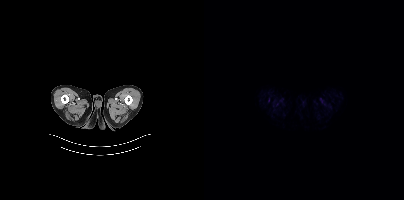
Findings: Only PSMA-avid lesion pieces thinner than 2 PET voxels on this slice (not listed).
Technique: Two-panel axial: CT | PSMA PET, [18F]PSMA-1007 tracer.